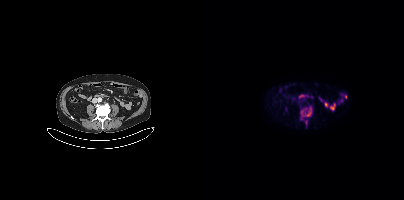
Paired axial CT (left) and PSMA PET (right), 18F tracer. Slice position z = -838 mm. PET matrix 200×200, 4.1 mm in-plane voxel size. Coordinates are pixels of the whole 404×200 image, on the PET (right) panel. (showing 2 of 4 foci) PSMA-avid tumor lesion bounding boxes (x0, y0)-(x1, y1): (304, 107)-(311, 116) / (301, 111)-(303, 116).